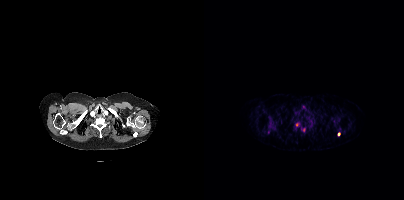
{"image_size":[404,200],"boxes_on":"pet_panel","coord_format":"x0,y0,x1,y1","partial":true,"lesion_bboxes":[],"small_foci_centers":[[338,133]],"modality":"PSMA PET/CT","view":"axial","tracer":"68Ga-PSMA"}